- Paired axial CT (left) and PSMA PET (right), [18F]PSMA-1007 tracer
- slice position z = -1097 mm
- PET matrix 200×200, 4.1 mm in-plane voxel size
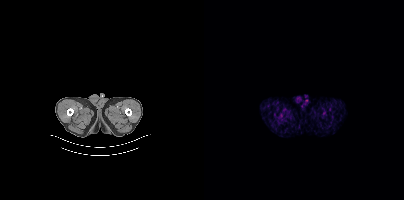
Findings: This slice has no annotated PSMA-avid lesion.